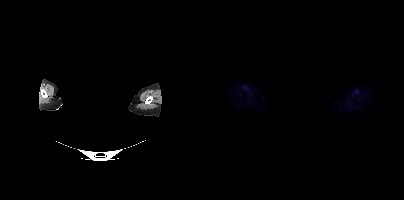
De-identified by setting a box covering the face to black before release. Left: CT. Right: PSMA PET, same axial level, 18F-PSMA tracer. Acquired on Siemens Biograph mCT Flow 20. No tumor lesions annotated on this slice.